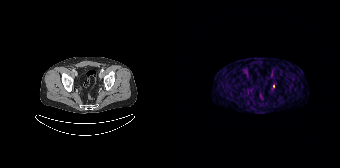
Two-panel axial: CT | PSMA PET, [68Ga]Ga-PSMA-11 tracer. Acquired on Siemens Biograph 64-4R TruePoint. PET matrix 168×168, 4.1 mm in-plane voxel size. Coordinates are pixels of the whole 340×168 image, on the PET (right) panel. Small PSMA-avid focus (2 to 4 PET voxels across) near (center x, center y): (273, 86).